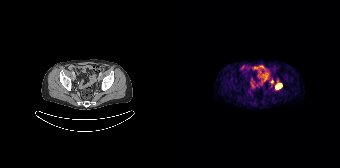
Technique: Two-panel axial: CT | PSMA PET, 68Ga tracer. slice position z = -1334 mm.
Findings: Coordinates are pixels of the whole 340×168 image, on the PET (right) panel. PSMA-avid tumor lesion bounding box (x1, y1, x2, y2): x1=276 y1=84 x2=281 y2=88. Small PSMA-avid focus (2 to 4 PET voxels across) near (center x, center y): (272, 81).